modality: PSMA PET/CT | tracer: 18F-PSMA | view: axial | PET matrix: 200×200
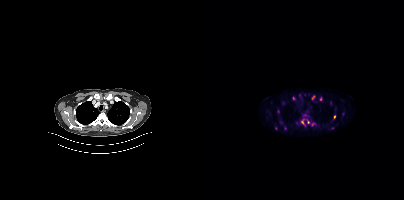
Coordinates are pixels of the whole 404×200 image, on the PET (right) panel. (showing 11 of 16 foci) PSMA-avid tumor lesion bounding box (x0,y0,x1,y1): [301,119,305,125]. Small PSMA-avid foci (2 to 4 PET voxels across) near (center x, center y): (321, 98) (334, 116) (308, 121) (285, 128) (293, 98) (313, 97) (296, 123) (312, 124) (332, 127) (282, 103).